Technique: Left: CT. Right: PSMA PET, same axial level, 18F-PSMA tracer. acquired on Siemens Biograph mCT Flow 20. slice position z = -1272 mm. PET matrix 200×200, 4.1 mm in-plane voxel size.
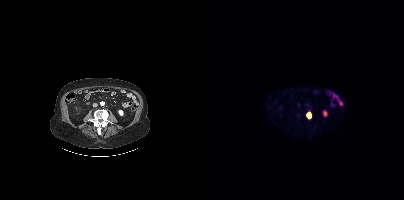
Findings: Coordinates are pixels of the whole 404×200 image, on the PET (right) panel. PSMA-avid tumor lesion bounding box (x1, y1, x2, y2): x1=307 y1=112 x2=311 y2=118.